Technique: Left: CT. Right: PSMA PET, same axial level, 18F-PSMA tracer. slice position z = -329 mm.
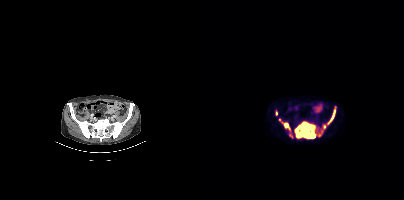
Findings: Coordinates are pixels of the whole 404×200 image, on the PET (right) panel. (showing 6 of 7 foci) PSMA-avid tumor lesion bounding boxes (x0, y0)-(x1, y1): (294, 122)-(315, 138) / (316, 124)-(327, 136) / (328, 107)-(335, 123) / (279, 119)-(290, 130). Small PSMA-avid foci (2 to 4 PET voxels across) near (center x, center y): (276, 113) / (291, 136).